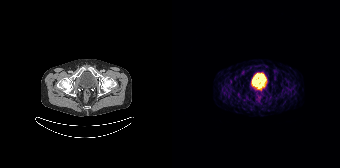
- Left: CT. Right: PSMA PET, same axial level, 68Ga-PSMA tracer
- slice 47 of 195
- PET matrix 168×168, 4.1 mm in-plane voxel size
Findings: No PSMA-avid tumor lesions on this slice.